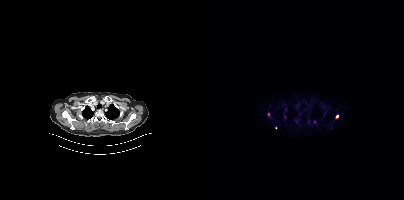
- Paired axial CT (left) and PSMA PET (right), [18F]PSMA-1007 tracer
- PET matrix 200×200, 4.1 mm in-plane voxel size
Findings: Coordinates are pixels of the whole 404×200 image, on the PET (right) panel. Small PSMA-avid foci (2 to 4 PET voxels across) near (center x, center y): (337, 116) | (268, 114) | (296, 121) | (314, 121) | (275, 127).